Left: CT. Right: PSMA PET, same axial level, 68Ga tracer. Acquired on Siemens Biograph 64-4R TruePoint. PET matrix 168×168, 4.1 mm in-plane voxel size.
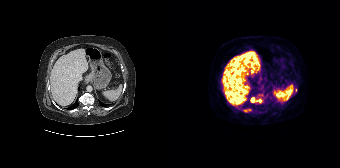
Coordinates are pixels of the whole 340×168 image, on the PET (right) panel. PSMA-avid tumor lesion bounding boxes:
| # | x0 | y0 | x1 | y1 |
|---|---|---|---|---|
| 1 | 250 | 97 | 261 | 103 |
| 2 | 246 | 109 | 250 | 112 |
Small PSMA-avid focus (2 to 4 PET voxels across) near (center x, center y): (295, 89).